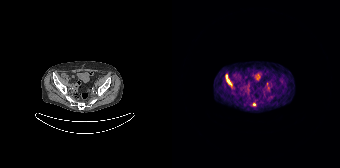
Left: CT. Right: PSMA PET, same axial level, [68Ga]Ga-PSMA-11 tracer. Slice position z = -1164 mm. Coordinates are pixels of the whole 340×168 image, on the PET (right) panel. PSMA-avid tumor lesion bounding box (x0,y0,x1,y1): [226,75,231,85]. Small PSMA-avid foci (2 to 4 PET voxels across) near (center x, center y): (254, 104); (267, 84).